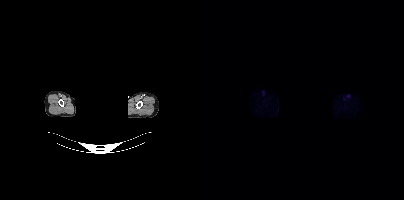
Paired axial CT (left) and PSMA PET (right), 18F-PSMA tracer. Acquired on Siemens Biograph mCT Flow 20. Any black rectangle over the head is a privacy mask, not anatomy. No PSMA-avid tumor lesions on this slice.